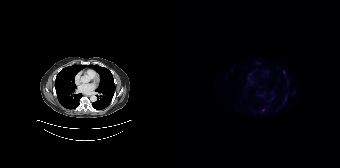
Coordinates are pixels of the whole 340×168 image, on the PET (right) panel. Small PSMA-avid foci (2 to 4 PET voxels across) near (center x, center y): (284, 72) (263, 109). Paired axial CT (left) and PSMA PET (right), 18F-PSMA tracer. Slice position z = -724 mm.